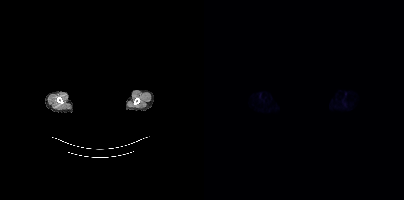
{"image_size":[404,200],"boxes_on":"pet_panel","coord_format":"x0,y0,x1,y1","psma_avid_lesions":false,"modality":"PSMA PET/CT","view":"axial","tracer":"18F","de-identification":"head region blacked out before release"}